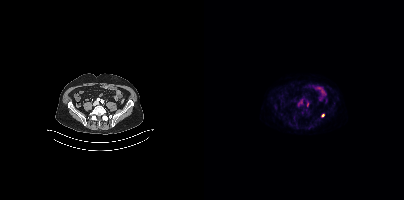
Findings: Coordinates are pixels of the whole 404×200 image, on the PET (right) panel. PSMA-avid tumor lesion bounding box (x0,y0,x1,y1): [307,102,308,106]. Small PSMA-avid foci (2 to 4 PET voxels across) near (center x, center y): (275, 107); (322, 115).
- Paired axial CT (left) and PSMA PET (right), 18F-PSMA tracer
- slice 119 of 393